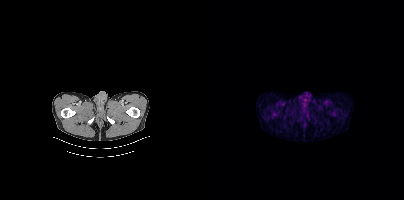
Technique: Two-panel axial: CT | PSMA PET, 18F tracer.
Findings: No tumor lesions annotated on this slice.